Technique: Left: CT. Right: PSMA PET, same axial level, [18F]PSMA-1007 tracer. acquired on Siemens Biograph mCT Flow 20. slice position z = 204 mm.
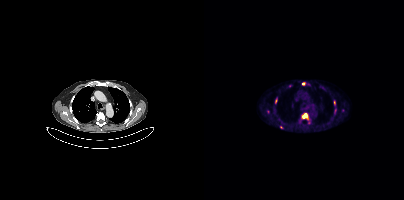
Findings: Coordinates are pixels of the whole 404×200 image, on the PET (right) panel. (showing 5 of 7 foci) PSMA-avid tumor lesion bounding boxes (x1, y1, x2, y2): x1=302 y1=113 x2=308 y2=119 / x1=275 y1=99 x2=277 y2=103. Small PSMA-avid foci (2 to 4 PET voxels across) near (center x, center y): (303, 83) / (334, 102) / (281, 127).